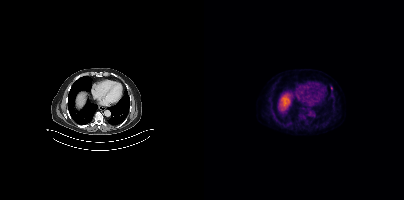
Technique: Two-panel axial: CT | PSMA PET, 18F tracer.
Findings: Only PSMA-avid lesion pieces thinner than 2 PET voxels on this slice (not listed).